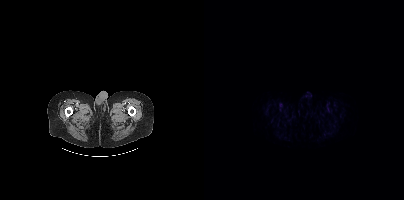
Findings: This slice has no annotated PSMA-avid lesion.
Technique: Two-panel axial: CT | PSMA PET, 18F-PSMA tracer. slice 21 of 389. PET matrix 200×200, 4.1 mm in-plane voxel size.